Paired axial CT (left) and PSMA PET (right), 18F-PSMA tracer. PET matrix 200×200, 4.1 mm in-plane voxel size.
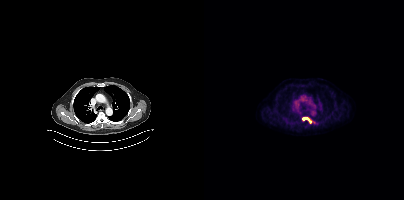
Coordinates are pixels of the whole 404×200 image, on the PET (right) panel. PSMA-avid tumor lesion bounding boxes:
| # | x0 | y0 | x1 | y1 |
|---|---|---|---|---|
| 1 | 302 | 117 | 312 | 123 |
Small PSMA-avid focus (2 to 4 PET voxels across) near (center x, center y): (314, 122).